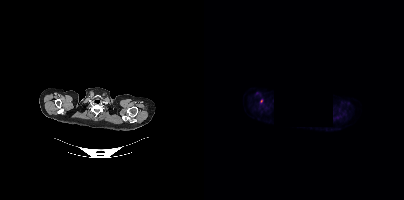
Findings: Coordinates are pixels of the whole 404×200 image, on the PET (right) panel. Small PSMA-avid focus (2 to 4 PET voxels across) near (center x, center y): (261, 101).
Technique: Paired axial CT (left) and PSMA PET (right), 18F tracer. slice position z = -230 mm.
Note: A rectangular region was set to black for de-identification.